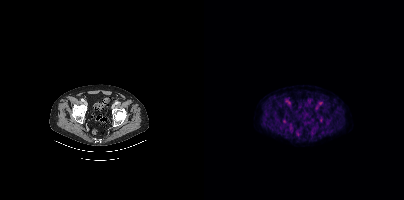
Two-panel axial: CT | PSMA PET, [18F]PSMA-1007 tracer. Slice position z = -847 mm. PET matrix 200×200, 4.1 mm in-plane voxel size. No tumor lesions annotated on this slice.